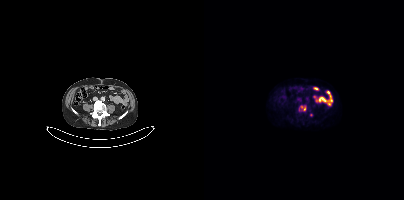
modality: PSMA PET/CT | tracer: 18F-PSMA | view: axial | PET matrix: 200×200
Coordinates are pixels of the whole 404×200 image, on the PET (right) panel. PSMA-avid tumor lesion bounding box (x0, y0)-(x1, y1): (299, 105)-(306, 110). Small PSMA-avid focus (2 to 4 PET voxels across) near (center x, center y): (310, 114).